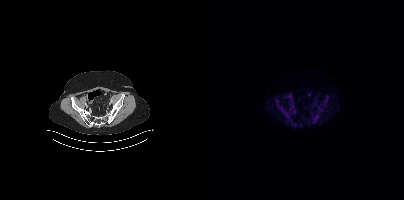
modality: PSMA PET/CT | tracer: 18F | view: axial
No PSMA-avid tumor lesions on this slice.